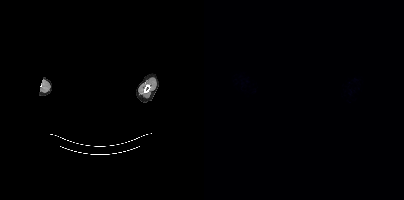
An anonymization step blacked out a rectangle over the head in this scan. Left: CT. Right: PSMA PET, same axial level, 18F tracer. PET matrix 200×200, 4.1 mm in-plane voxel size. This slice has no annotated PSMA-avid lesion.